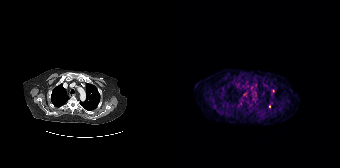
Coordinates are pixels of the whole 340×168 image, on the PET (right) panel. Small PSMA-avid focus (2 to 4 PET voxels across) near (center x, center y): (269, 106).